Technique: Two-panel axial: CT | PSMA PET, [18F]PSMA-1007 tracer. acquired on Siemens Biograph mCT Flow 20. PET matrix 200×200, 4.1 mm in-plane voxel size.
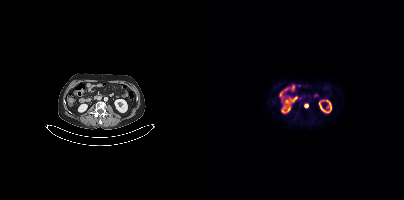
Findings: Coordinates are pixels of the whole 404×200 image, on the PET (right) panel. PSMA-avid tumor lesion bounding box (x1, y1, x2, y2): x1=304 y1=104 x2=308 y2=107.